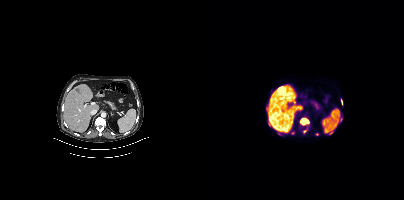
Coordinates are pixels of the whole 404×200 image, on the PET (right) panel. (showing 1 of 2 foci) PSMA-avid tumor lesion bounding box (x0, y0)-(x1, y1): (300, 118)-(308, 124). Left: CT. Right: PSMA PET, same axial level, 18F-PSMA tracer. PET matrix 200×200, 4.1 mm in-plane voxel size.